Left: CT. Right: PSMA PET, same axial level, [18F]PSMA-1007 tracer. Acquired on Siemens Biograph mCT Flow 20. Slice position z = -472 mm.
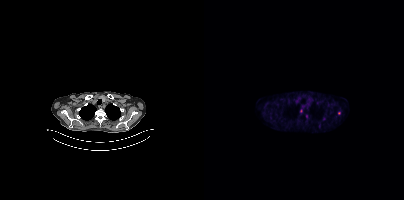
Coordinates are pixels of the whole 404×200 image, on the PET (right) panel. (showing 4 of 5 foci) Small PSMA-avid foci (2 to 4 PET voxels across) near (center x, center y): (323, 118); (339, 113); (301, 110); (319, 126).